modality: PSMA PET/CT | tracer: 68Ga | view: axial
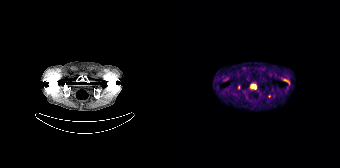
Coordinates are pixels of the whole 340×168 image, on the PET (right) panel. PSMA-avid tumor lesion bounding boxes (x1, y1, x2, y2): x1=283 y1=79 x2=289 y2=84 / x1=238 y1=85 x2=240 y2=89. Small PSMA-avid focus (2 to 4 PET voxels across) near (center x, center y): (269, 96).